Technique: Two-panel axial: CT | PSMA PET, 18F-PSMA tracer. acquired on Siemens Biograph mCT Flow 20. slice position z = 270 mm. PET matrix 200×200, 4.1 mm in-plane voxel size.
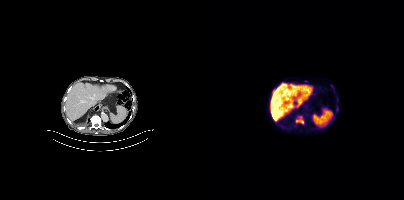
Findings: Coordinates are pixels of the whole 404×200 image, on the PET (right) panel. (showing 2 of 3 foci) PSMA-avid tumor lesion bounding box (x0, y0)-(x1, y1): (296, 116)-(303, 124). Small PSMA-avid focus (2 to 4 PET voxels across) near (center x, center y): (305, 81).